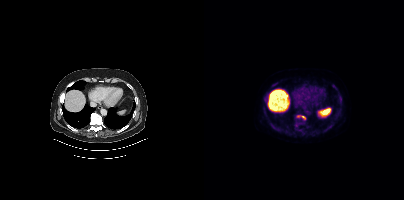
{"modality":"PSMA PET/CT","view":"axial","tracer":"18F-PSMA","image_size":[404,200],"boxes_on":"pet_panel","coord_format":"x0,y0,x1,y1","partial":true,"lesion_bboxes":[[294,117,302,125],[322,128,328,132],[274,127,278,131]],"small_foci_centers":[[273,85],[295,129],[334,86],[339,100]]}